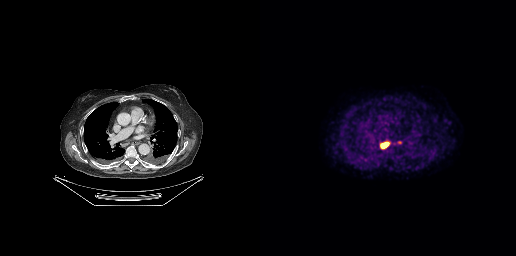
Coordinates are pixels of the whole 516×256 image, on the PET (right) panel. PSMA-avid tumor lesion bounding boxes (x1, y1, x2, y2): x1=381 y1=142 x2=389 y2=148 / x1=397 y1=141 x2=401 y2=143.
modality: PSMA PET/CT | tracer: 18F-PSMA | view: axial